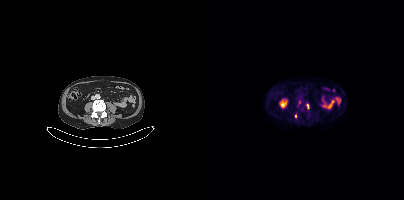
Findings: Coordinates are pixels of the whole 404×200 image, on the PET (right) panel. (showing 2 of 3 foci) PSMA-avid tumor lesion bounding box (x0, y0)-(x1, y1): (306, 104)-(309, 108). Small PSMA-avid focus (2 to 4 PET voxels across) near (center x, center y): (295, 115).
- Left: CT. Right: PSMA PET, same axial level, [18F]PSMA-1007 tracer
- slice 163 of 415